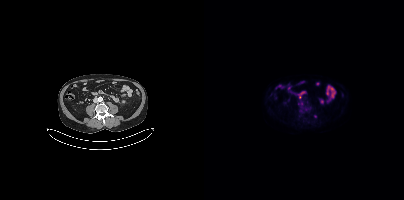
{"image_size":[404,200],"boxes_on":"pet_panel","coord_format":"x0,y0,x1,y1","lesion_bboxes":[[298,102,302,104]],"small_foci_centers":[[299,97]],"modality":"PSMA PET/CT","view":"axial","tracer":"[18F]PSMA-1007"}